modality: PSMA PET/CT | tracer: 18F | view: axial | de-identification: rectangular block over head set to black
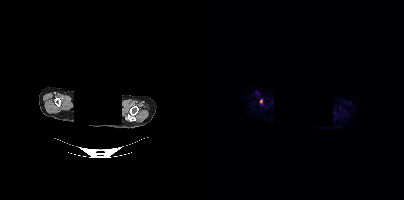
Coordinates are pixels of the whole 404×200 image, on the PET (right) panel. PSMA-avid tumor lesion bounding box (x0,y0,x1,y1): [260,99,262,103].